Two-panel axial: CT | PSMA PET, [18F]PSMA-1007 tracer. Slice position z = -1043 mm. PET matrix 200×200, 4.1 mm in-plane voxel size.
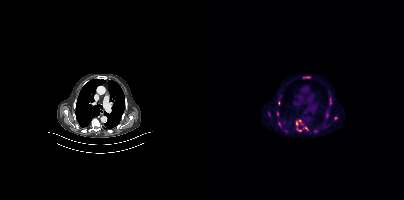
Coordinates are pixels of the whole 404×200 image, on the PET (right) panel. (showing 7 of 9 foci) PSMA-avid tumor lesion bounding boxes (x1, y1, x2, y2): x1=295 y1=119 x2=308 y2=132 | x1=278 y1=122 x2=281 y2=127 | x1=268 y1=112 x2=270 y2=116. Small PSMA-avid foci (2 to 4 PET voxels across) near (center x, center y): (327, 115) | (335, 118) | (278, 103) | (277, 113).